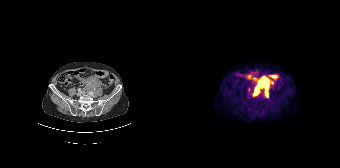
Findings: Coordinates are pixels of the whole 340×168 image, on the PET (right) panel. (showing 5 of 6 foci) PSMA-avid tumor lesion bounding boxes (x0,y0,x1,y1): [258,81,268,97]; [262,76,269,83]; [254,86,258,94]. Small PSMA-avid foci (2 to 4 PET voxels across) near (center x, center y): (248, 89); (256, 78).
Technique: Two-panel axial: CT | PSMA PET, 68Ga tracer. slice position z = -1428 mm. PET matrix 168×168, 4.1 mm in-plane voxel size.